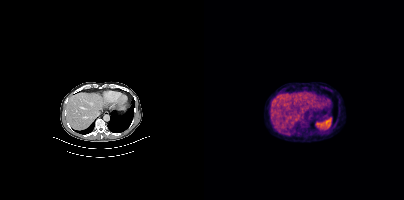
Coordinates are pixels of the whole 404×200 image, on the PET (right) panel. PSMA-avid tumor lesion bounding boxes (x0, y0)-(x1, y1): (305, 121)-(309, 125) / (300, 117)-(303, 122).
modality: PSMA PET/CT | tracer: [18F]PSMA-1007 | view: axial | PET matrix: 200×200